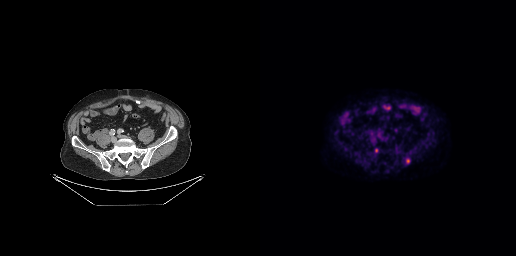
modality: PSMA PET/CT | tracer: 18F-PSMA | view: axial | PET matrix: 256×256
Coordinates are pixels of the whole 516×256 image, on the PET (right) panel. PSMA-avid tumor lesion bounding box (x1, y1, x2, y2): x1=375 y1=148 x2=378 y2=152. Small PSMA-avid focus (2 to 4 PET voxels across) near (center x, center y): (408, 161).